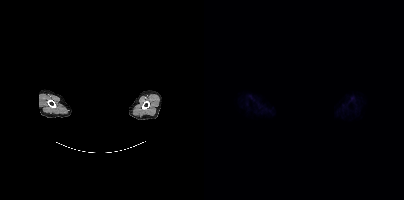
No tumor lesions annotated on this slice.
redaction: face masked with black rectangle | modality: PSMA PET/CT | tracer: 18F-PSMA | view: axial